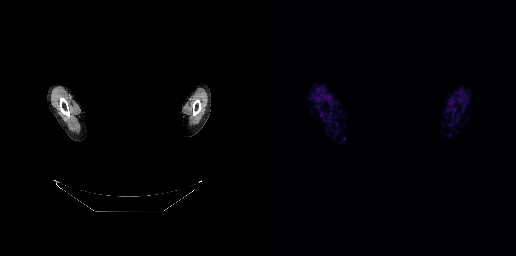
An anonymization step blacked out a rectangle over the head in this scan. Two-panel axial: CT | PSMA PET, 68Ga tracer. Acquired on GE Discovery 690. Slice 254 of 263. Negative for PSMA-avid disease on this slice.